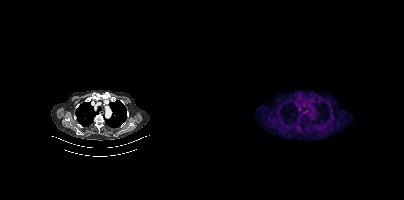
No tumor lesions annotated on this slice.